Technique: Left: CT. Right: PSMA PET, same axial level, [18F]PSMA-1007 tracer.
Note: Face de-identified by blanking a block of the head.
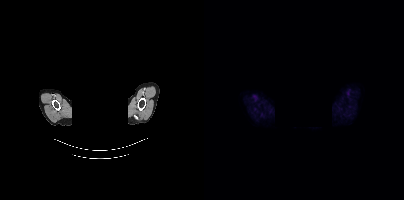
Findings: This slice has no annotated PSMA-avid lesion.